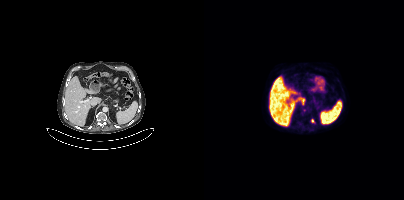
Findings: Coordinates are pixels of the whole 404×200 image, on the PET (right) panel. Small PSMA-avid foci (2 to 4 PET voxels across) near (center x, center y): (312, 120) / (304, 110).
- Left: CT. Right: PSMA PET, same axial level, 18F-PSMA tracer
- acquired on Siemens Biograph mCT Flow 20
- PET matrix 200×200, 4.1 mm in-plane voxel size